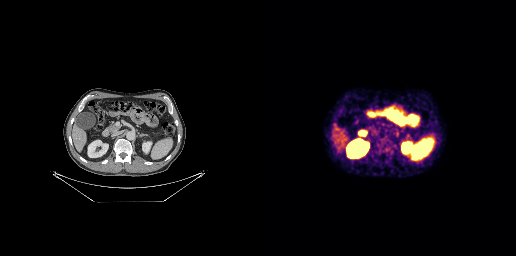
Findings: No tumor lesions annotated on this slice.
- Left: CT. Right: PSMA PET, same axial level, 18F tracer